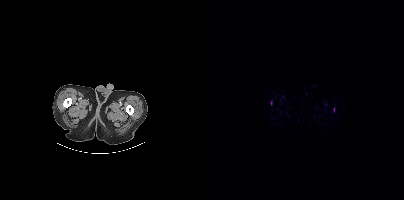
{"modality":"PSMA PET/CT","view":"axial","tracer":"[18F]PSMA-1007","image_size":[404,200],"boxes_on":"pet_panel","coord_format":"x0,y0,x1,y1","lesion_bboxes":[],"small_foci_centers":[[333,110]]}